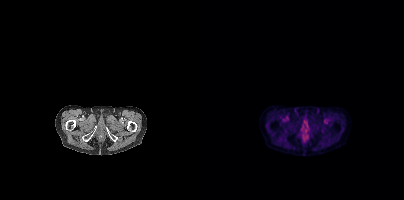
Negative for PSMA-avid disease on this slice.